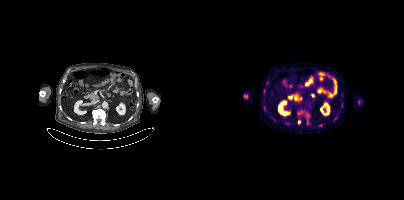
modality: PSMA PET/CT | tracer: 18F-PSMA | view: axial
Coordinates are pixels of the whole 404×200 image, on the PET (right) panel. (showing 4 of 5 foci) Small PSMA-avid foci (2 to 4 PET voxels across) near (center x, center y): (299, 121); (320, 125); (264, 90); (264, 108).